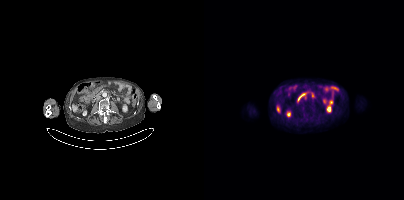
Two-panel axial: CT | PSMA PET, [18F]PSMA-1007 tracer. Acquired on Siemens Biograph mCT Flow 20. Slice 171 of 417. Coordinates are pixels of the whole 404×200 image, on the PET (right) panel. PSMA-avid tumor lesion bounding box (x1, y1, x2, y2): x1=303 y1=96 x2=306 y2=100.